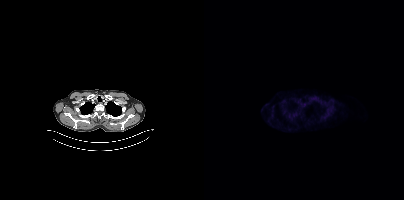
Left: CT. Right: PSMA PET, same axial level, 18F tracer. No PSMA-avid tumor lesions on this slice.